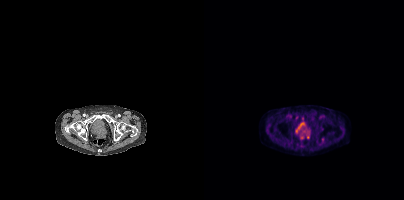
Technique: Paired axial CT (left) and PSMA PET (right), 18F tracer. acquired on Siemens Biograph mCT Flow 20. slice 71 of 389. PET matrix 200×200, 4.1 mm in-plane voxel size.
Findings: Coordinates are pixels of the whole 404×200 image, on the PET (right) panel. PSMA-avid tumor lesion bounding boxes (x0,y0,x1,y1): [305,133,309,138] [301,134,303,139]. Small PSMA-avid foci (2 to 4 PET voxels across) near (center x, center y): (302, 117) (323, 139) (312, 119).